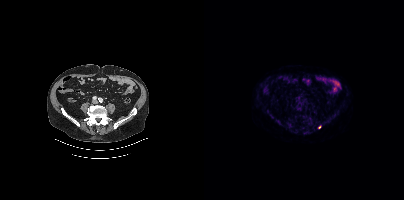
- Two-panel axial: CT | PSMA PET, 18F tracer
- acquired on Siemens Biograph mCT Flow 20
- slice 159 of 454
- PET matrix 200×200, 4.1 mm in-plane voxel size
Findings: Only PSMA-avid lesion pieces thinner than 2 PET voxels on this slice (not listed).